Left: CT. Right: PSMA PET, same axial level, 18F tracer. Slice position z = -839 mm. PET matrix 200×200, 4.1 mm in-plane voxel size.
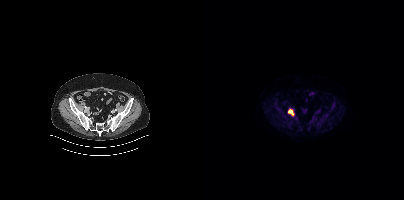
Coordinates are pixels of the whole 404×200 image, on the PET (right) panel. PSMA-avid tumor lesion bounding box (x1, y1, x2, y2): x1=288 y1=109 x2=294 y2=115.